Paired axial CT (left) and PSMA PET (right), 68Ga-PSMA tracer. Acquired on GE Discovery 690. PET matrix 256×256, 2.7 mm in-plane voxel size.
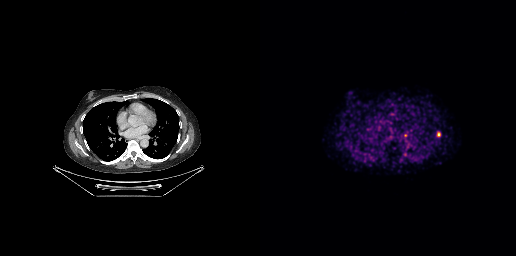
Coordinates are pixels of the whole 516×256 image, on the PET (right) panel. PSMA-avid tumor lesion bounding boxes:
| # | x0 | y0 | x1 | y1 |
|---|---|---|---|---|
| 1 | 437 | 132 | 440 | 136 |